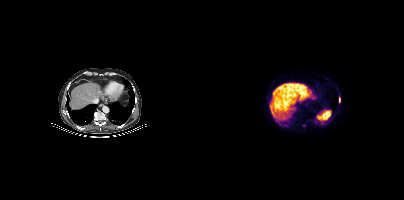
Coordinates are pixels of the whole 404×200 image, on the PET (right) panel. (showing 1 of 2 foci) PSMA-avid tumor lesion bounding box (x0,y0,x1,y1): [339,98,340,102].